Paired axial CT (left) and PSMA PET (right), 18F tracer. Slice position z = -450 mm. PET matrix 200×200, 4.1 mm in-plane voxel size.
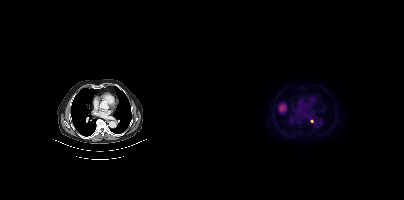
Coordinates are pixels of the whole 404×200 image, on the PET (right) panel. Small PSMA-avid focus (2 to 4 PET voxels across) near (center x, center y): (311, 121).